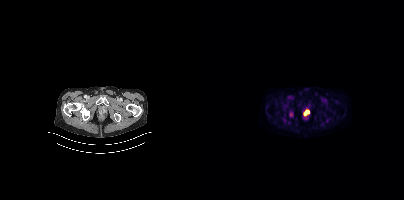
- Paired axial CT (left) and PSMA PET (right), 18F tracer
- slice position z = -1511 mm
Findings: Coordinates are pixels of the whole 404×200 image, on the PET (right) panel. PSMA-avid tumor lesion bounding boxes (x0,y0,x1,y1): [304,110,309,115]; [289,112,292,116].